modality: PSMA PET/CT | tracer: [18F]PSMA-1007 | view: axial | PET matrix: 200×200
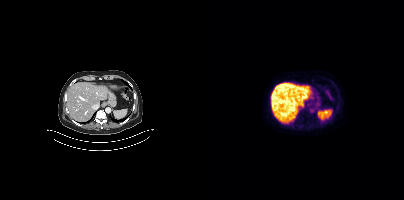
This slice has no annotated PSMA-avid lesion.